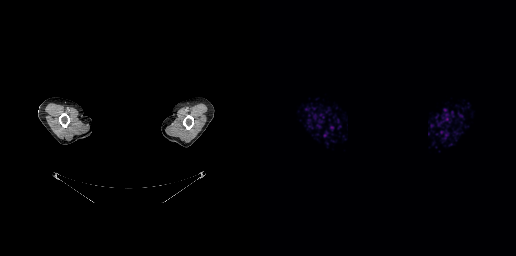
Paired axial CT (left) and PSMA PET (right), 68Ga-PSMA tracer. PET matrix 256×256, 2.7 mm in-plane voxel size. The face region was removed for patient privacy by blanking a rectangle over the head. This slice has no annotated PSMA-avid lesion.